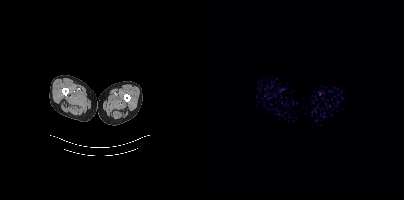
Negative for PSMA-avid disease on this slice.